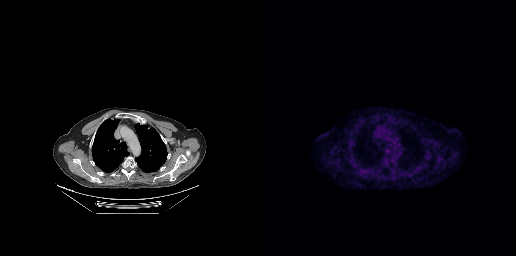
Negative for PSMA-avid disease on this slice.